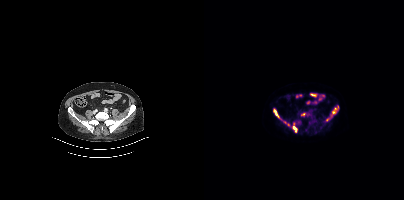
Coordinates are pixels of the whole 404×200 image, on the PET (right) panel. (showing 5 of 9 foci) PSMA-avid tumor lesion bounding boxes (x0,y0,x1,y1): [273,109,279,117], [293,126,297,132], [332,108,336,113]. Small PSMA-avid foci (2 to 4 PET voxels across) near (center x, center y): (302, 114), (326, 119).